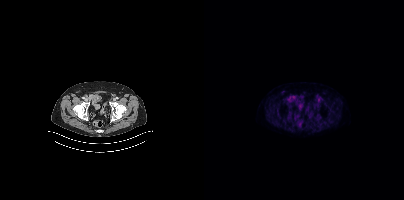
{"modality":"PSMA PET/CT","view":"axial","tracer":"[18F]PSMA-1007","image_size":[404,200],"boxes_on":"pet_panel","coord_format":"x0,y0,x1,y1","psma_avid_lesions":false}